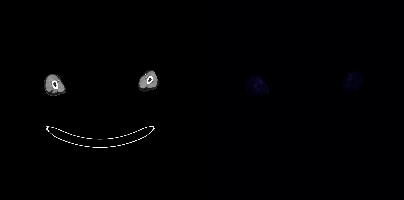
Two-panel axial: CT | PSMA PET, 18F tracer. Slice 393 of 403. PET matrix 200×200, 4.1 mm in-plane voxel size. The face region was removed for patient privacy by blanking a rectangle over the head. No tumor lesions annotated on this slice.